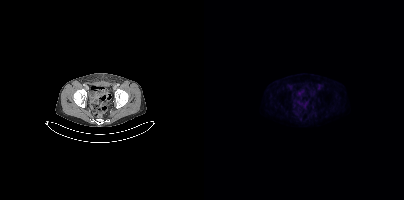
Paired axial CT (left) and PSMA PET (right), 18F-PSMA tracer. Acquired on Siemens Biograph mCT Flow 20. No tumor lesions annotated on this slice.